Two-panel axial: CT | PSMA PET, 18F tracer. PET matrix 200×200, 4.1 mm in-plane voxel size.
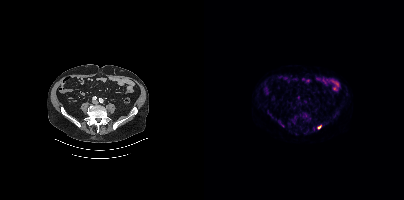
Coordinates are pixels of the whole 404×200 image, on the PET (right) panel. Small PSMA-avid focus (2 to 4 PET voxels across) near (center x, center y): (319, 127).